Left: CT. Right: PSMA PET, same axial level, 18F tracer. Acquired on Siemens Biograph mCT Flow 20. The face region was removed for patient privacy by blanking a rectangle over the head.
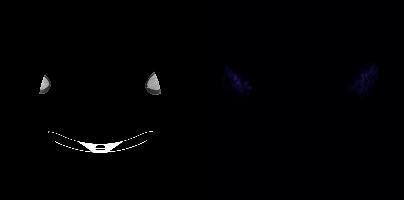
Negative for PSMA-avid disease on this slice.